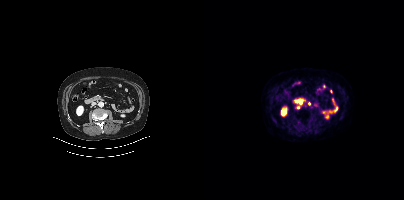
Coordinates are pixels of the whole 404×200 image, on the PET (right) panel. Small PSMA-avid foci (2 to 4 PET voxels across) near (center x, center y): (296, 107) / (300, 102) / (309, 103).